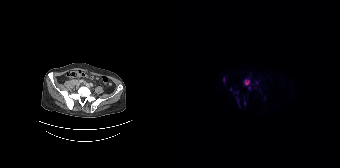
Technique: Two-panel axial: CT | PSMA PET, 18F-PSMA tracer. slice position z = -1394 mm. PET matrix 168×168, 4.1 mm in-plane voxel size.
Findings: Coordinates are pixels of the whole 340×168 image, on the PET (right) panel. (showing 7 of 10 foci) PSMA-avid tumor lesion bounding boxes (x1, y1, x2, y2): x1=244 y1=80 x2=258 y2=89 / x1=237 y1=99 x2=240 y2=107 / x1=244 y1=101 x2=245 y2=105. Small PSMA-avid foci (2 to 4 PET voxels across) near (center x, center y): (223, 79) / (255, 87) / (230, 89) / (237, 92).